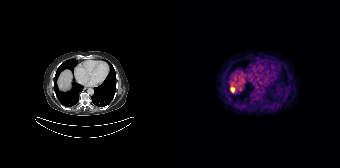
Coordinates are pixels of the whole 340×168 image, on the PET (right) panel. PSMA-avid tumor lesion bounding box (x1, y1, x2, y2): x1=231 y1=88 x2=234 y2=92. Two-panel axial: CT | PSMA PET, 68Ga-PSMA tracer. PET matrix 168×168, 4.1 mm in-plane voxel size.